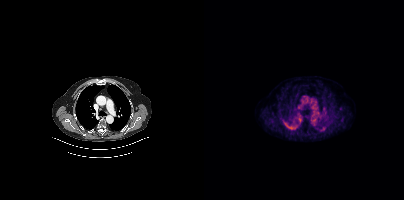
{"modality":"PSMA PET/CT","view":"axial","tracer":"[18F]PSMA-1007","image_size":[404,200],"boxes_on":"pet_panel","coord_format":"x0,y0,x1,y1","psma_avid_lesions":false}